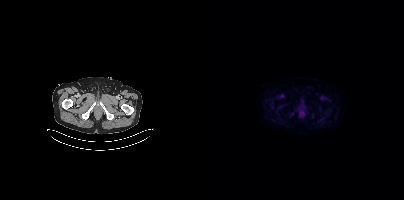
No tumor lesions annotated on this slice.